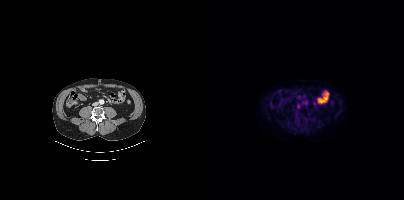
{"modality":"PSMA PET/CT","view":"axial","tracer":"18F-PSMA","image_size":[404,200],"boxes_on":"pet_panel","coord_format":"x0,y0,x1,y1","psma_avid_lesions":false}